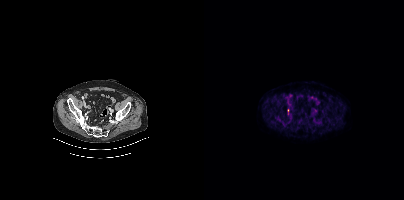
Only PSMA-avid lesion pieces thinner than 2 PET voxels on this slice (not listed).